modality: PSMA PET/CT | tracer: 18F | view: axial
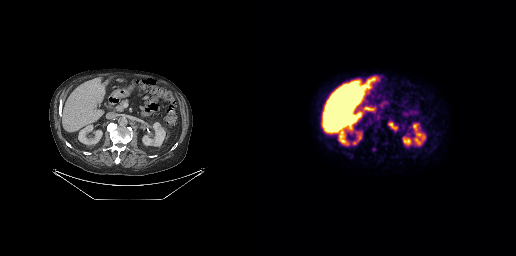
Coordinates are pixels of the whole 516×256 image, on the PET (right) panel. PSMA-avid tumor lesion bounding box (x1, y1, x2, y2): x1=388 y1=122 x2=397 y2=130.